modality: PSMA PET/CT | tracer: 68Ga | view: axial
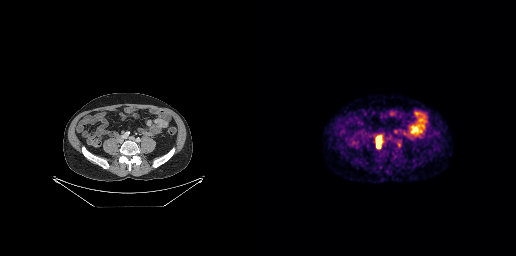
Coordinates are pixels of the whole 516×256 image, on the PET (right) panel. PSMA-avid tumor lesion bounding box (x0,y0,x1,y1): [376,135,382,148]. Small PSMA-avid foci (2 to 4 PET voxels across) near (center x, center y): (399, 144) (395, 131).